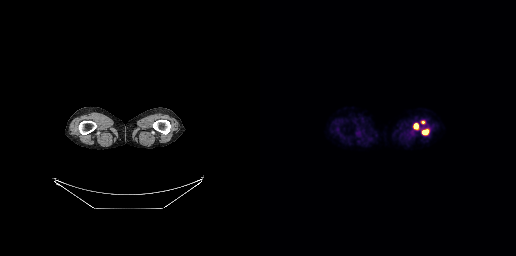
Coordinates are pixels of the whole 516×256 image, on the PET (right) panel. PSMA-avid tumor lesion bounding boxes (x0, y0)-(x1, y1): (422, 129)-(428, 134); (413, 123)-(418, 129). Small PSMA-avid focus (2 to 4 PET voxels across) near (center x, center y): (423, 122).